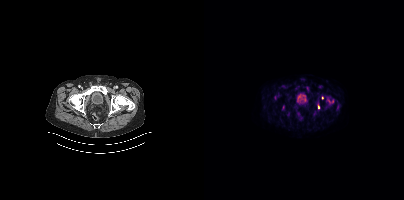
Two-panel axial: CT | PSMA PET, [18F]PSMA-1007 tracer. Slice position z = -1464 mm. Coordinates are pixels of the whole 404×200 image, on the PET (right) panel. Small PSMA-avid foci (2 to 4 PET voxels across) near (center x, center y): (318, 106) (322, 97).